Technique: Left: CT. Right: PSMA PET, same axial level, [18F]PSMA-1007 tracer. slice 258 of 405.
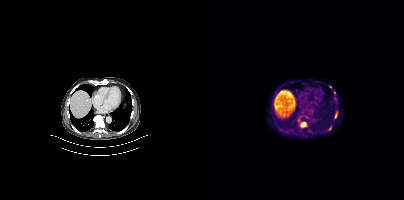
Findings: Coordinates are pixels of the whole 404×200 image, on the PET (right) panel. (showing 4 of 6 foci) PSMA-avid tumor lesion bounding box (x0,y0,x1,y1): [300,122,306,127]. Small PSMA-avid foci (2 to 4 PET voxels across) near (center x, center y): (335, 115), (330, 86), (334, 92).